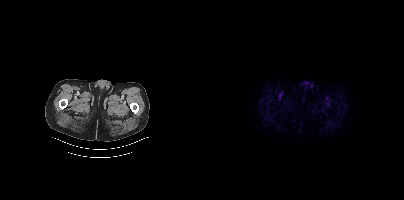
{"image_size":[404,200],"boxes_on":"pet_panel","coord_format":"x0,y0,x1,y1","psma_avid_lesions":false,"modality":"PSMA PET/CT","view":"axial","tracer":"[18F]PSMA-1007"}